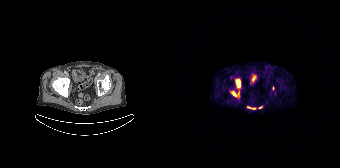
Technique: Left: CT. Right: PSMA PET, same axial level, 68Ga tracer. acquired on Siemens Biograph 64-4R TruePoint. PET matrix 168×168, 4.1 mm in-plane voxel size.
Findings: Coordinates are pixels of the whole 340×168 image, on the PET (right) panel. (showing 3 of 5 foci) PSMA-avid tumor lesion bounding boxes (x0, y0)-(x1, y1): (236, 79)-(240, 87); (248, 107)-(256, 109); (232, 91)-(236, 96).